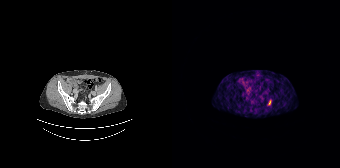
- Two-panel axial: CT | PSMA PET, 68Ga-PSMA tracer
- PET matrix 168×168, 4.1 mm in-plane voxel size
Findings: Coordinates are pixels of the whole 340×168 image, on the PET (right) panel. PSMA-avid tumor lesion bounding box (x1, y1, x2, y2): x1=268 y1=100 x2=270 y2=104.